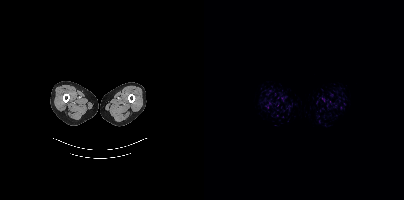
No tumor lesions annotated on this slice. Paired axial CT (left) and PSMA PET (right), 18F-PSMA tracer. Slice position z = -1644 mm. PET matrix 200×200, 4.1 mm in-plane voxel size.